- Paired axial CT (left) and PSMA PET (right), 68Ga tracer
- acquired on Siemens Biograph 64-4R TruePoint
- PET matrix 168×168, 4.1 mm in-plane voxel size
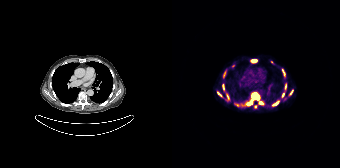
Findings: Coordinates are pixels of the whole 340×168 image, on the PET (right) panel. (showing 12 of 14 foci) PSMA-avid tumor lesion bounding boxes (x0, y0)-(x1, y1): (252, 93)-(259, 99) / (272, 101)-(278, 105) / (251, 60)-(256, 62) / (248, 102)-(252, 104) / (282, 69)-(285, 75) / (218, 92)-(221, 96) / (290, 90)-(292, 94). Small PSMA-avid foci (2 to 4 PET voxels across) near (center x, center y): (260, 102) / (283, 95) / (285, 86) / (227, 96) / (255, 106).